Technique: Two-panel axial: CT | PSMA PET, 18F-PSMA tracer. acquired on Siemens Biograph mCT Flow 20. slice position z = -1659 mm. PET matrix 200×200, 4.1 mm in-plane voxel size.
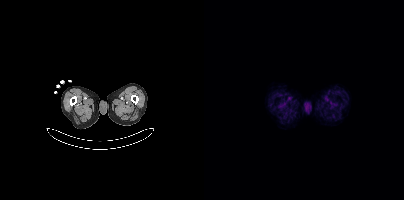
Findings: This slice has no annotated PSMA-avid lesion.